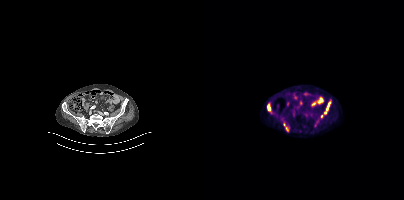
Coordinates are pixels of the whole 404×200 image, on the PET (right) panel. PSMA-avid tumor lesion bounding boxes (x0,y0,x1,y1): [283,123,289,131]; [325,102,330,112]; [267,105,271,111]. Small PSMA-avid focus (2 to 4 PET voxels across) near (center x, center y): (321, 116).